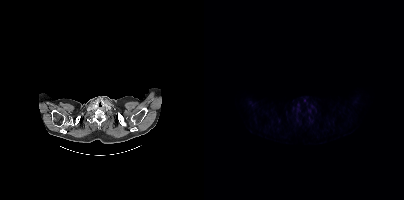
No tumor lesions annotated on this slice.